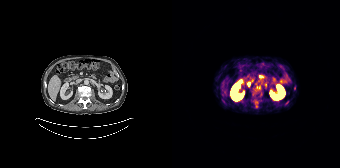
Paired axial CT (left) and PSMA PET (right), 68Ga-PSMA tracer. Slice 74 of 165. PET matrix 168×168, 4.1 mm in-plane voxel size. Coordinates are pixels of the whole 340×168 image, on the PET (right) panel. Small PSMA-avid foci (2 to 4 PET voxels across) near (center x, center y): (286, 103); (248, 84).